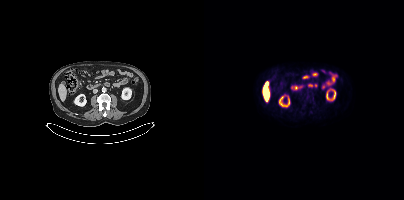
Negative for PSMA-avid disease on this slice.